Paired axial CT (left) and PSMA PET (right), 18F tracer. PET matrix 200×200, 4.1 mm in-plane voxel size.
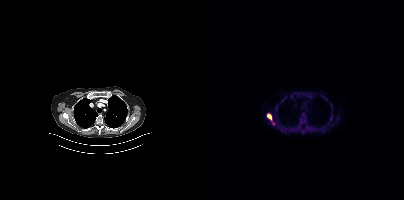
Coordinates are pixels of the whole 404×200 image, on the PET (right) panel. PSMA-avid tumor lesion bounding boxes (partial; 1 more focus not listed):
| # | x0 | y0 | x1 | y1 |
|---|---|---|---|---|
| 1 | 267 | 114 | 271 | 120 |
| 2 | 303 | 114 | 305 | 118 |
Small PSMA-avid foci (2 to 4 PET voxels across) near (center x, center y): (330, 118); (273, 123).